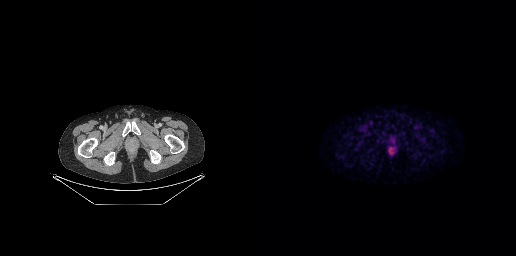
This slice has no annotated PSMA-avid lesion.